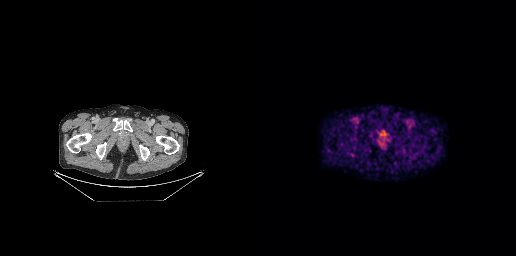
Technique: Two-panel axial: CT | PSMA PET, 18F-PSMA tracer. PET matrix 256×256, 2.7 mm in-plane voxel size.
Findings: No PSMA-avid tumor lesions on this slice.